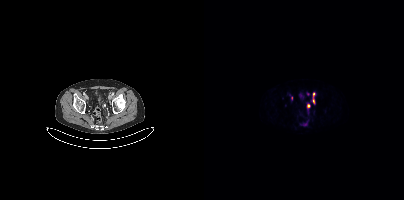
Findings: Coordinates are pixels of the whole 404×200 image, on the PET (right) panel. PSMA-avid tumor lesion bounding box (x0, y0)-(x1, y1): (313, 92)-(314, 103). Small PSMA-avid foci (2 to 4 PET voxels across) near (center x, center y): (308, 93) | (305, 124) | (291, 98) | (308, 106).
Technique: Left: CT. Right: PSMA PET, same axial level, 68Ga tracer.